Left: CT. Right: PSMA PET, same axial level, [68Ga]Ga-PSMA-11 tracer. Slice 229 of 299.
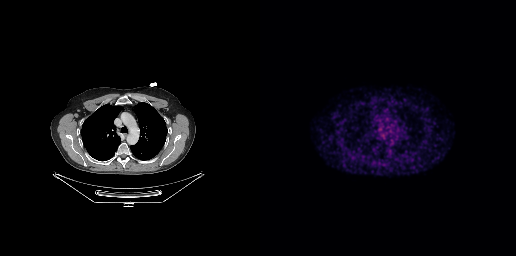
Negative for PSMA-avid disease on this slice.